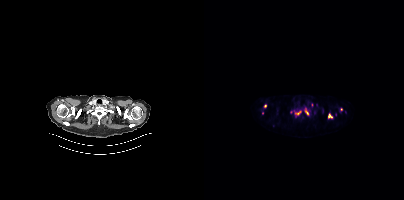
{"modality":"PSMA PET/CT","view":"axial","tracer":"[18F]PSMA-1007","image_size":[404,200],"boxes_on":"pet_panel","coord_format":"x0,y0,x1,y1","partial":true,"lesion_bboxes":[],"small_foci_centers":[[298,112],[306,112],[330,115],[265,106],[262,112]]}